Paired axial CT (left) and PSMA PET (right), 18F tracer.
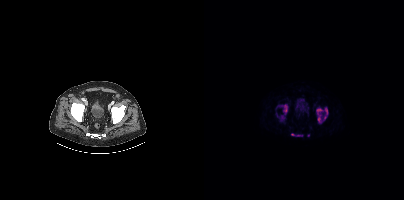
Coordinates are pixels of the whole 404×200 image, on the PET (right) panel. PSMA-avid tumor lesion bounding boxes (partial; 1 more focus not listed):
| # | x0 | y0 | x1 | y1 |
|---|---|---|---|---|
| 1 | 316 | 107 | 328 | 123 |
| 2 | 279 | 104 | 288 | 120 |
| 3 | 291 | 133 | 302 | 136 |
Small PSMA-avid focus (2 to 4 PET voxels across) near (center x, center y): (308, 135).